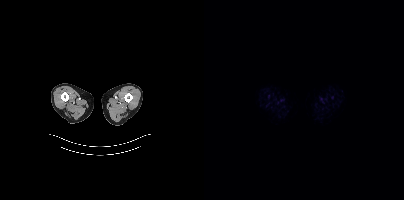
Paired axial CT (left) and PSMA PET (right), 18F-PSMA tracer. Negative for PSMA-avid disease on this slice.